Two-panel axial: CT | PSMA PET, 18F-PSMA tracer. PET matrix 200×200, 4.1 mm in-plane voxel size.
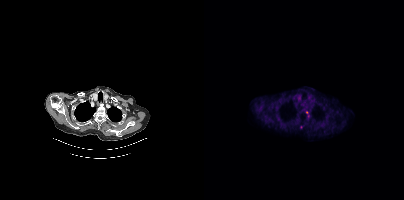
Coordinates are pixels of the whole 404×200 image, on the PET (right) panel. (showing 2 of 3 foci) Small PSMA-avid foci (2 to 4 PET voxels across) near (center x, center y): (278, 118) / (306, 112).